modality: PSMA PET/CT | tracer: 18F-PSMA | view: axial | PET matrix: 200×200
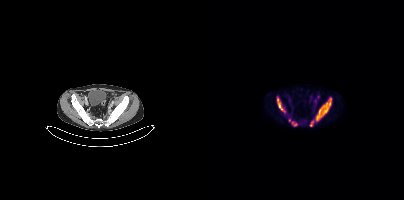
Coordinates are pixels of the whole 404×200 image, on the PET (right) panel. (showing 4 of 5 foci) PSMA-avid tumor lesion bounding boxes (x1, y1, x2, y2): x1=310 y1=97 x2=331 y2=126 / x1=277 y1=96 x2=285 y2=113 / x1=292 y1=121 x2=297 y2=126. Small PSMA-avid focus (2 to 4 PET voxels across) near (center x, center y): (289, 120).